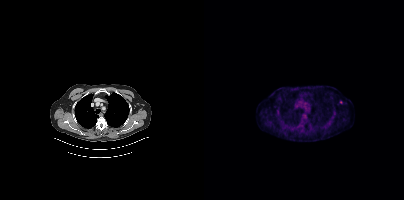
modality: PSMA PET/CT | tracer: [18F]PSMA-1007 | view: axial
Coordinates are pixels of the whole 404×200 image, on the PET (right) panel. Small PSMA-avid focus (2 to 4 PET voxels across) near (center x, center y): (341, 102).